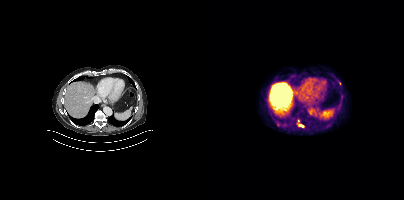
Findings: Coordinates are pixels of the whole 404×200 image, on the PET (right) panel. PSMA-avid tumor lesion bounding box (x1, y1, x2, y2): x1=298 y1=124 x2=304 y2=127. Small PSMA-avid foci (2 to 4 PET voxels across) near (center x, center y): (339, 83); (298, 120).
- Paired axial CT (left) and PSMA PET (right), 18F-PSMA tracer
- PET matrix 200×200, 4.1 mm in-plane voxel size